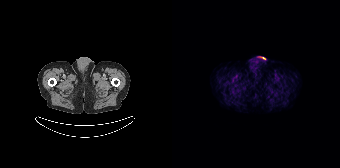
{"modality":"PSMA PET/CT","view":"axial","tracer":"68Ga","image_size":[340,168],"boxes_on":"pet_panel","coord_format":"x0,y0,x1,y1","psma_avid_lesions":false}